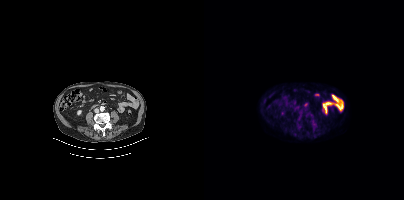
{"modality":"PSMA PET/CT","view":"axial","tracer":"18F-PSMA","image_size":[404,200],"boxes_on":"pet_panel","coord_format":"x0,y0,x1,y1","lesion_bboxes":[],"small_foci_centers":[[311,114]]}